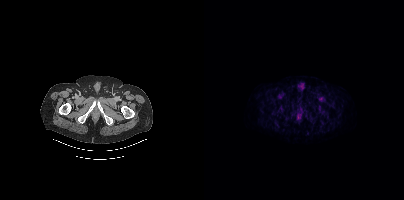
No tumor lesions annotated on this slice. Paired axial CT (left) and PSMA PET (right), 18F-PSMA tracer. Slice position z = -1517 mm. PET matrix 200×200, 4.1 mm in-plane voxel size.